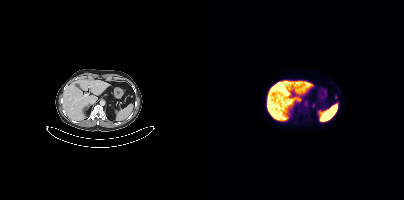
modality: PSMA PET/CT | tracer: [18F]PSMA-1007 | view: axial | PET matrix: 200×200
Only PSMA-avid lesion pieces thinner than 2 PET voxels on this slice (not listed).